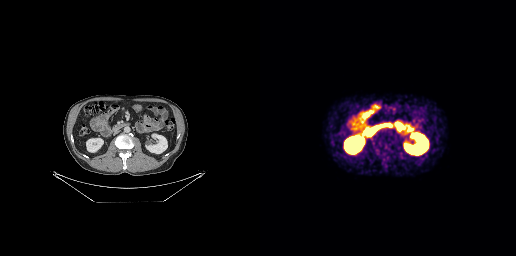
Technique: Paired axial CT (left) and PSMA PET (right), 18F-PSMA tracer. acquired on GE Discovery 690. slice position z = -516 mm. PET matrix 256×256, 2.7 mm in-plane voxel size.
Findings: Negative for PSMA-avid disease on this slice.